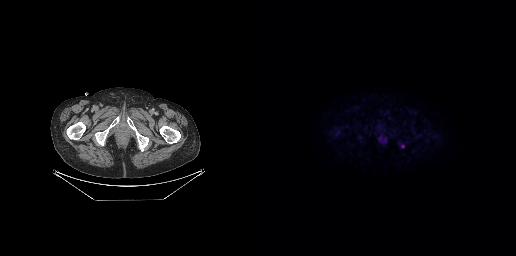
Left: CT. Right: PSMA PET, same axial level, [18F]PSMA-1007 tracer. Slice 66 of 299. PET matrix 256×256, 2.7 mm in-plane voxel size. Coordinates are pixels of the whole 516×256 image, on the PET (right) panel. Small PSMA-avid focus (2 to 4 PET voxels across) near (center x, center y): (402, 145).